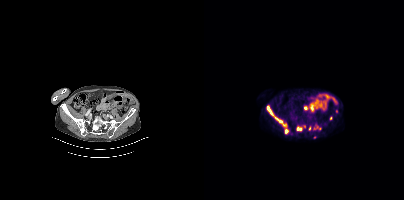
Findings: Coordinates are pixels of the whole 404×200 image, on the PET (right) panel. (showing 8 of 10 foci) PSMA-avid tumor lesion bounding boxes (x0,y0,x1,y1): [266,105,288,133]; [296,126,302,131]; [314,126,321,129]; [308,126,311,130]; [330,116,332,120]. Small PSMA-avid foci (2 to 4 PET voxels across) near (center x, center y): (315, 137); (336, 111); (304, 126).
Technique: Paired axial CT (left) and PSMA PET (right), 18F-PSMA tracer. slice position z = -158 mm. PET matrix 200×200, 4.1 mm in-plane voxel size.